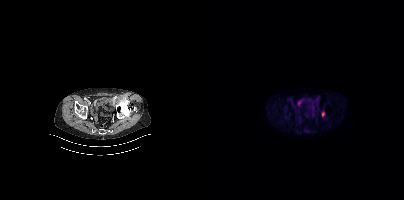
{"image_size":[404,200],"boxes_on":"pet_panel","coord_format":"x0,y0,x1,y1","lesion_bboxes":[],"small_foci_centers":[[322,114]],"modality":"PSMA PET/CT","view":"axial","tracer":"[18F]PSMA-1007"}